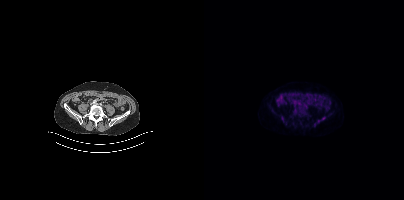
Coordinates are pixels of the whole 404×200 image, on the PET (right) panel. Small PSMA-avid focus (2 to 4 PET voxels across) near (center x, center y): (323, 118).